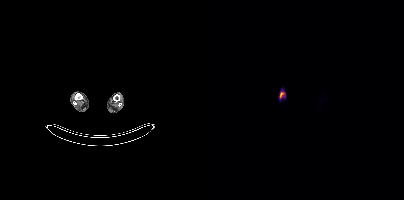
- Left: CT. Right: PSMA PET, same axial level, 18F-PSMA tracer
- PET matrix 200×200, 4.1 mm in-plane voxel size
Findings: Coordinates are pixels of the whole 404×200 image, on the PET (right) panel. PSMA-avid tumor lesion bounding box (x0, y0)-(x1, y1): (279, 91)-(284, 98).